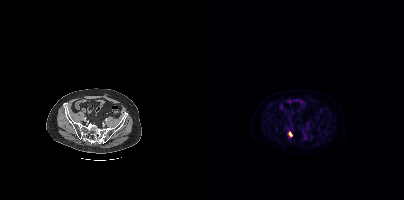
Coordinates are pixels of the whole 404×200 image, on the PET (right) panel. Small PSMA-avid focus (2 to 4 PET voxels across) near (center x, center y): (290, 134).